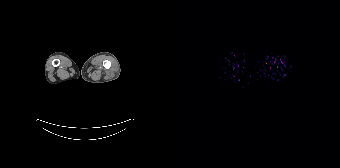
{"modality":"PSMA PET/CT","view":"axial","tracer":"18F-PSMA","image_size":[340,168],"boxes_on":"pet_panel","coord_format":"x0,y0,x1,y1","psma_avid_lesions":false}